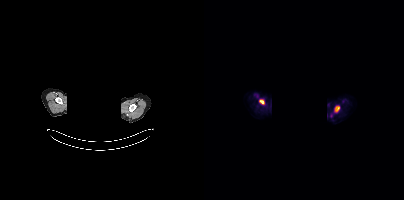
- Paired axial CT (left) and PSMA PET (right), [18F]PSMA-1007 tracer
- acquired on Siemens Biograph mCT Flow 20
- slice 332 of 373
- PET matrix 200×200, 4.1 mm in-plane voxel size
- a rectangle over the head was blacked out to remove identifiable facial features
Findings: Coordinates are pixels of the whole 404×200 image, on the PET (right) panel. PSMA-avid tumor lesion bounding boxes (x0,y0,x1,y1): [335,106,339,112]; [259,99,264,104].